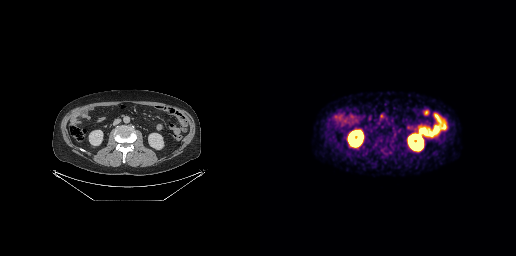
No PSMA-avid tumor lesions on this slice.